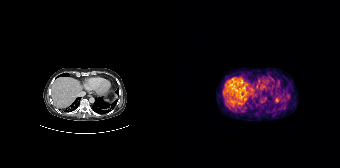
This slice has no annotated PSMA-avid lesion. Left: CT. Right: PSMA PET, same axial level, 68Ga-PSMA tracer. Acquired on Siemens Biograph 64-4R TruePoint. Slice position z = -370 mm.